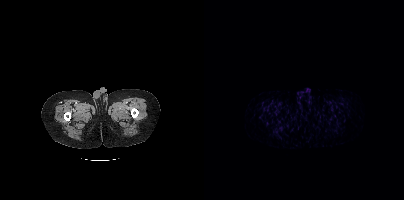
{"modality":"PSMA PET/CT","view":"axial","tracer":"[68Ga]Ga-PSMA-11","image_size":[404,200],"boxes_on":"pet_panel","coord_format":"x0,y0,x1,y1","psma_avid_lesions":false}